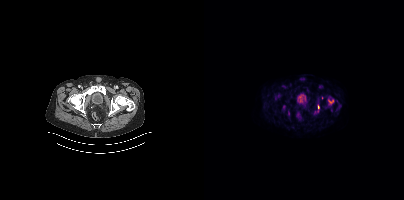
- Two-panel axial: CT | PSMA PET, 18F tracer
- acquired on Siemens Biograph mCT Flow 20
Findings: Coordinates are pixels of the whole 404×200 image, on the PET (right) panel. Small PSMA-avid focus (2 to 4 PET voxels across) near (center x, center y): (318, 107).